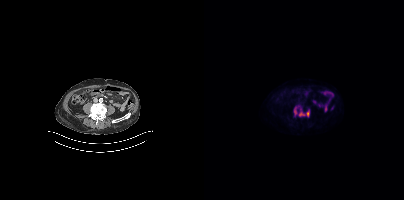
Paired axial CT (left) and PSMA PET (right), 18F-PSMA tracer. Acquired on Siemens Biograph mCT Flow 20. Slice position z = -828 mm. PET matrix 200×200, 4.1 mm in-plane voxel size. Coordinates are pixels of the whole 404×200 image, on the PET (right) panel. PSMA-avid tumor lesion bounding box (x0,y0,x1,y1): [293,105,309,117].